modality: PSMA PET/CT | tracer: 18F-PSMA | view: axial
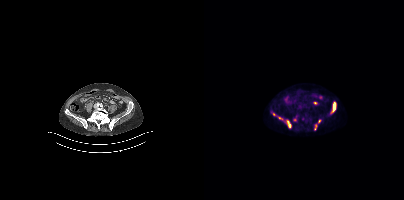
Coordinates are pixels of the whole 404×200 image, on the PET (right) panel. PSMA-avid tumor lesion bounding boxes (x0, y0)-(x1, y1): (331, 101)-(336, 113); (286, 120)-(291, 127); (314, 124)-(316, 129); (278, 117)-(282, 119). Small PSMA-avid foci (2 to 4 PET voxels across) near (center x, center y): (294, 119); (273, 114); (319, 121).